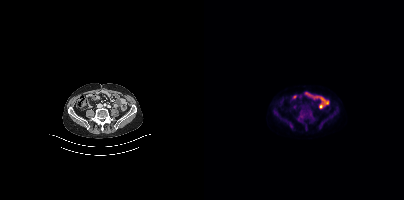
This slice has no annotated PSMA-avid lesion. Left: CT. Right: PSMA PET, same axial level, 18F tracer. PET matrix 200×200, 4.1 mm in-plane voxel size.